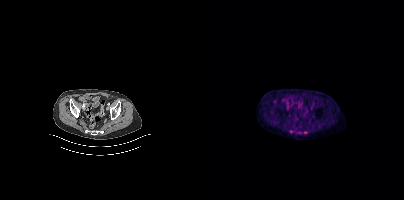
This slice has no annotated PSMA-avid lesion. Two-panel axial: CT | PSMA PET, 18F-PSMA tracer. Acquired on Siemens Biograph mCT Flow 20. Slice 93 of 377. PET matrix 200×200, 4.1 mm in-plane voxel size.